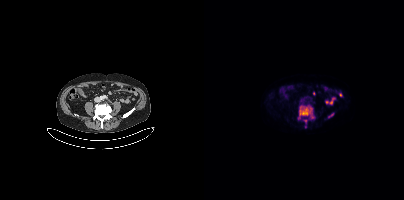
{"modality":"PSMA PET/CT","view":"axial","tracer":"18F","image_size":[404,200],"boxes_on":"pet_panel","coord_format":"x0,y0,x1,y1","lesion_bboxes":[[298,105,314,118],[328,113,333,117]],"small_foci_centers":[[305,120]]}